Technique: Paired axial CT (left) and PSMA PET (right), 18F-PSMA tracer. acquired on Siemens Biograph mCT Flow 20. PET matrix 200×200, 4.1 mm in-plane voxel size.
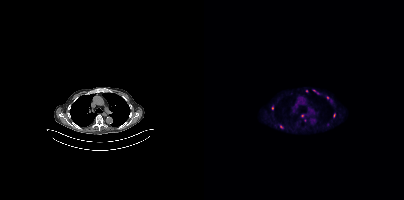
Findings: Coordinates are pixels of the whole 404×200 image, on the PET (right) panel. (showing 8 of 9 foci) PSMA-avid tumor lesion bounding box (x0,y0,x1,y1): [313,90,318,94]. Small PSMA-avid foci (2 to 4 PET voxels across) near (center x, center y): (281, 126); (334, 115); (272, 108); (306, 91); (327, 97); (302, 115); (291, 93).